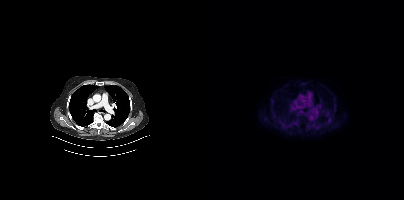
Left: CT. Right: PSMA PET, same axial level, [18F]PSMA-1007 tracer. Negative for PSMA-avid disease on this slice.